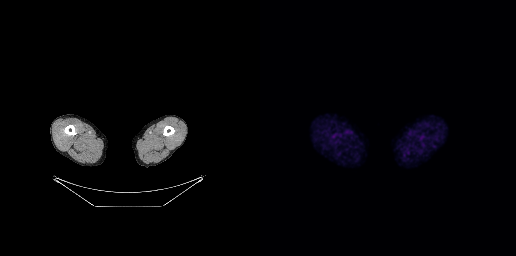
Findings: No tumor lesions annotated on this slice.
Technique: Left: CT. Right: PSMA PET, same axial level, 18F-PSMA tracer. PET matrix 256×256, 2.7 mm in-plane voxel size.